Technique: Paired axial CT (left) and PSMA PET (right), 68Ga-PSMA tracer. acquired on Siemens Biograph mCT Flow 20. slice position z = -1134 mm.
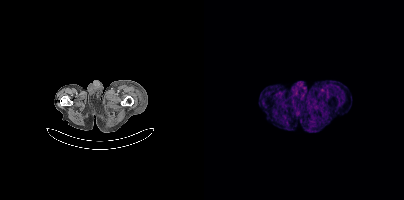
Findings: Negative for PSMA-avid disease on this slice.